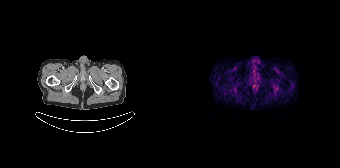
No PSMA-avid tumor lesions on this slice. Paired axial CT (left) and PSMA PET (right), 68Ga tracer. Slice position z = -1369 mm.